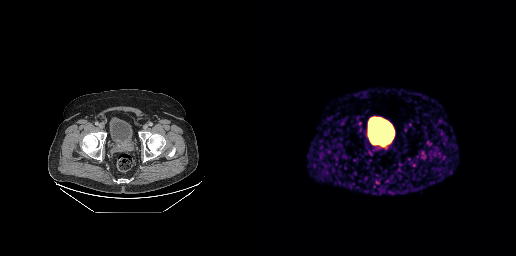
- Left: CT. Right: PSMA PET, same axial level, [68Ga]Ga-PSMA-11 tracer
- slice position z = -732 mm
- PET matrix 256×256, 2.7 mm in-plane voxel size
Findings: Coordinates are pixels of the whole 516×256 image, on the PET (right) panel. PSMA-avid tumor lesion bounding boxes (x0,y0,x1,y1): [372,135,392,144] [382,146,387,148].